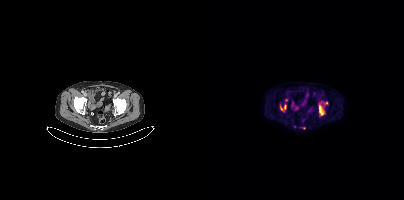
- Two-panel axial: CT | PSMA PET, 18F tracer
- acquired on Siemens Biograph mCT Flow 20
Findings: Coordinates are pixels of the whole 404×200 image, on the PET (right) panel. PSMA-avid tumor lesion bounding boxes (x0, y0)-(x1, y1): (319, 102)-(328, 115) | (280, 104)-(285, 111). Small PSMA-avid focus (2 to 4 PET voxels across) near (center x, center y): (304, 127).